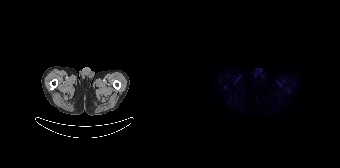
{"modality":"PSMA PET/CT","view":"axial","tracer":"18F","image_size":[340,168],"boxes_on":"pet_panel","coord_format":"x0,y0,x1,y1","psma_avid_lesions":false}